Two-panel axial: CT | PSMA PET, [18F]PSMA-1007 tracer.
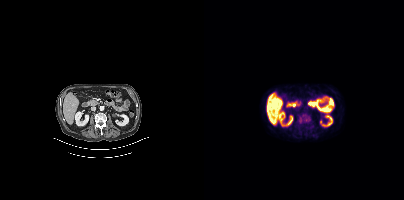
Coordinates are pixels of the whole 404×200 image, on the PET (right) panel. PSMA-avid tumor lesion bounding boxes:
| # | x0 | y0 | x1 | y1 |
|---|---|---|---|---|
| 1 | 300 | 115 | 309 | 122 |